Paired axial CT (left) and PSMA PET (right), [68Ga]Ga-PSMA-11 tracer. Acquired on GE Discovery 690. PET matrix 256×256, 2.7 mm in-plane voxel size.
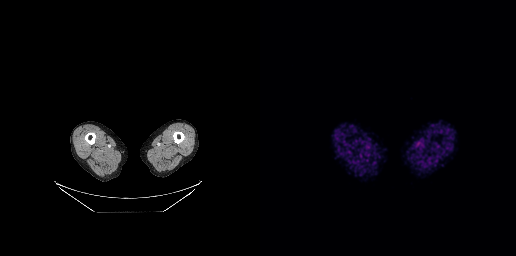
No PSMA-avid tumor lesions on this slice.